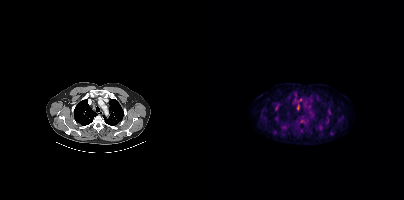
Findings: Coordinates are pixels of the whole 404×200 image, on the PET (right) panel. (showing 3 of 4 foci) Small PSMA-avid foci (2 to 4 PET voxels across) near (center x, center y): (300, 99); (297, 108); (276, 109).
- Left: CT. Right: PSMA PET, same axial level, [18F]PSMA-1007 tracer
- slice 333 of 438